modality: PSMA PET/CT | tracer: 68Ga-PSMA | view: axial
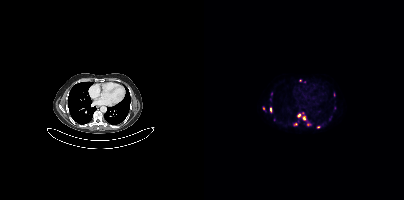
Coordinates are pixels of the whole 404×200 image, on the PET (right) panel. (showing 11 of 14 foci) PSMA-avid tumor lesion bounding boxes (x0, y0)-(x1, y1): (329, 116)-(331, 120); (270, 107)-(271, 111); (302, 116)-(305, 120). Small PSMA-avid foci (2 to 4 PET voxels across) near (center x, center y): (298, 114); (274, 119); (300, 80); (318, 127); (263, 108); (271, 93); (334, 107); (295, 123).